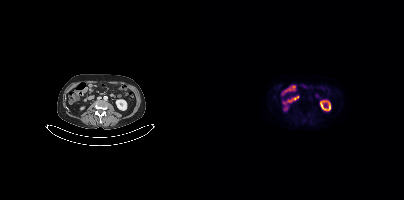
Negative for PSMA-avid disease on this slice. Paired axial CT (left) and PSMA PET (right), 18F tracer. Acquired on Siemens Biograph mCT Flow 20. PET matrix 200×200, 4.1 mm in-plane voxel size.